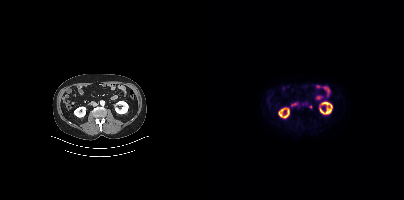
Two-panel axial: CT | PSMA PET, 18F-PSMA tracer. Slice position z = -1333 mm. PET matrix 200×200, 4.1 mm in-plane voxel size. Only PSMA-avid lesion pieces thinner than 2 PET voxels on this slice (not listed).